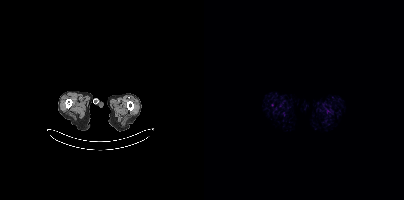
{"modality":"PSMA PET/CT","view":"axial","tracer":"[18F]PSMA-1007","image_size":[404,200],"boxes_on":"pet_panel","coord_format":"x0,y0,x1,y1","psma_avid_lesions":false}